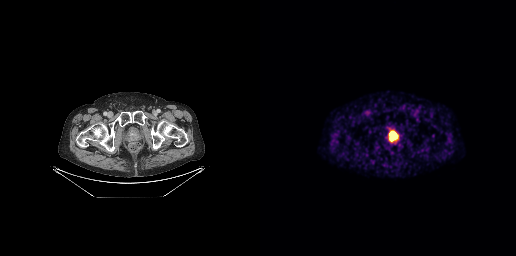
Technique: Two-panel axial: CT | PSMA PET, [68Ga]Ga-PSMA-11 tracer. slice position z = -841 mm. PET matrix 256×256, 2.7 mm in-plane voxel size.
Findings: Coordinates are pixels of the whole 516×256 image, on the PET (right) panel. PSMA-avid tumor lesion bounding box (x0,y0,x1,y1): [389,131,398,141].